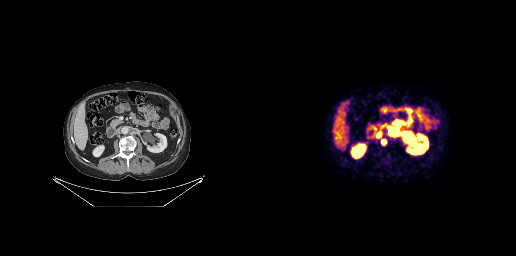
Coordinates are pixels of the whole 516×256 image, on the PET (right) panel. PSMA-avid tumor lesion bounding boxes (x0, y0)-(x1, y1): (388, 127)-(398, 136); (381, 139)-(386, 145); (376, 133)-(381, 137).
modality: PSMA PET/CT | tracer: [68Ga]Ga-PSMA-11 | view: axial | PET matrix: 256×256